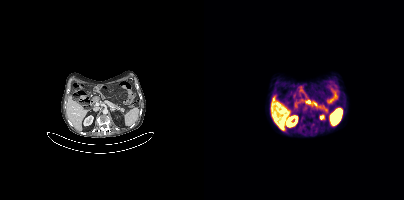
Findings: Coordinates are pixels of the whole 404×200 image, on the PET (right) panel. PSMA-avid tumor lesion bounding boxes (x1, y1, x2, y2): x1=303 y1=106 x2=307 y2=111 / x1=311 y1=123 x2=314 y2=127 / x1=301 y1=117 x2=302 y2=121. Small PSMA-avid focus (2 to 4 PET voxels across) near (center x, center y): (303, 126).
Technique: Left: CT. Right: PSMA PET, same axial level, 18F tracer. acquired on Siemens Biograph mCT Flow 20. slice position z = -1254 mm. PET matrix 200×200, 4.1 mm in-plane voxel size.